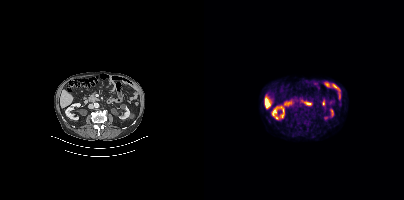
No PSMA-avid tumor lesions on this slice. Paired axial CT (left) and PSMA PET (right), [18F]PSMA-1007 tracer.